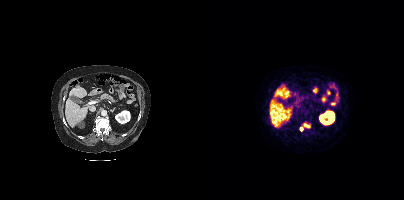
{"modality":"PSMA PET/CT","view":"axial","tracer":"68Ga-PSMA","image_size":[404,200],"boxes_on":"pet_panel","coord_format":"x0,y0,x1,y1","lesion_bboxes":[[299,123,310,131]]}